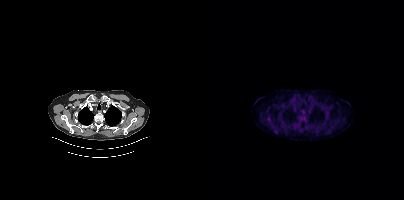
Left: CT. Right: PSMA PET, same axial level, 18F tracer. Slice 331 of 409. Coordinates are pixels of the whole 404×200 image, on the PET (right) panel. Small PSMA-avid foci (2 to 4 PET voxels across) near (center x, center y): (269, 119); (275, 131).